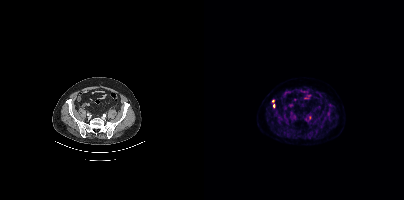
Coordinates are pixels of the whole 404×200 image, on the PET (right) panel. (showing 2 of 3 foci) Small PSMA-avid foci (2 to 4 PET voxels across) near (center x, center y): (310, 117) / (273, 105).